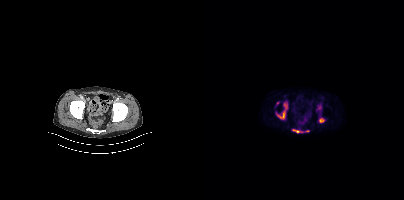
- Paired axial CT (left) and PSMA PET (right), [18F]PSMA-1007 tracer
- PET matrix 200×200, 4.1 mm in-plane voxel size
Findings: Coordinates are pixels of the whole 404×200 image, on the PET (right) panel. PSMA-avid tumor lesion bounding boxes (x0,y0,x1,y1): [276,103,287,119], [292,129,302,132], [319,118,324,122]. Small PSMA-avid foci (2 to 4 PET voxels across) near (center x, center y): (307, 130), (277, 102), (319, 107).